modality: PSMA PET/CT | tracer: 18F-PSMA | view: axial
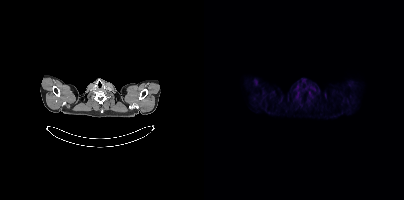
No PSMA-avid tumor lesions on this slice.